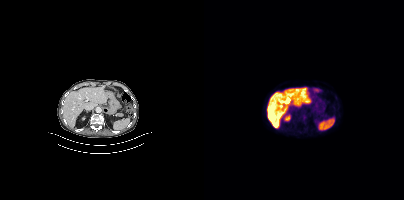
Findings: No PSMA-avid tumor lesions on this slice.
Technique: Left: CT. Right: PSMA PET, same axial level, [18F]PSMA-1007 tracer. slice position z = -630 mm.